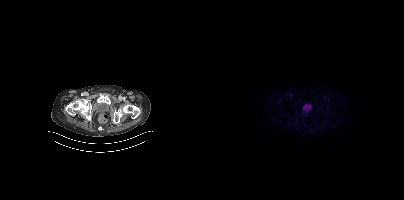
Paired axial CT (left) and PSMA PET (right), 18F-PSMA tracer. Slice position z = -984 mm. This slice has no annotated PSMA-avid lesion.